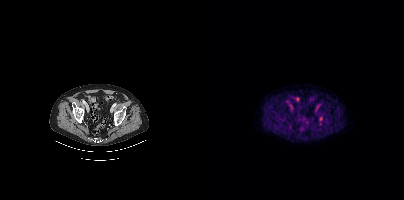
Two-panel axial: CT | PSMA PET, 18F tracer. Acquired on Siemens Biograph mCT Flow 20. Slice position z = -835 mm. PET matrix 200×200, 4.1 mm in-plane voxel size. Negative for PSMA-avid disease on this slice.